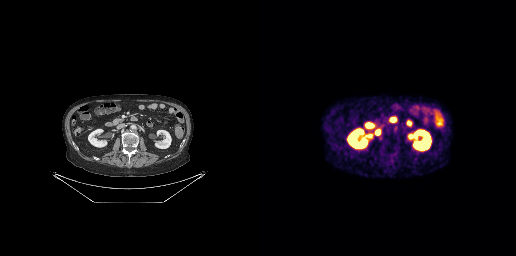
Paired axial CT (left) and PSMA PET (right), 68Ga tracer. Acquired on GE Discovery 690. PET matrix 256×256, 2.7 mm in-plane voxel size. Coordinates are pixels of the whole 516×256 image, on the PET (right) panel. Small PSMA-avid focus (2 to 4 PET voxels across) near (center x, center y): (377, 132).